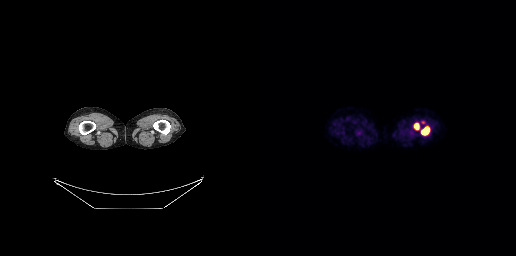
Left: CT. Right: PSMA PET, same axial level, 18F tracer. Acquired on GE Discovery 690.
Coordinates are pixels of the whole 516×256 image, on the PET (right) panel. PSMA-avid tumor lesion bounding boxes:
| # | x0 | y0 | x1 | y1 |
|---|---|---|---|---|
| 1 | 421 | 126 | 429 | 135 |
| 2 | 414 | 123 | 419 | 129 |